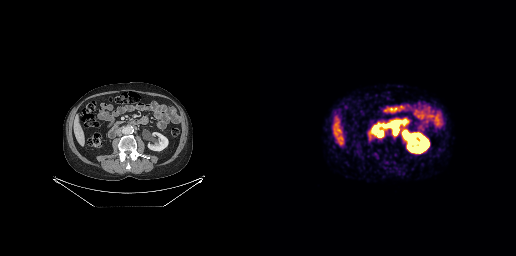
Coordinates are pixels of the whole 516×256 image, on the PET (right) panel. PSMA-avid tumor lesion bounding boxes (x0, y0)-(x1, y1): (389, 125)-(398, 134) | (376, 132)-(383, 137).
modality: PSMA PET/CT | tracer: [68Ga]Ga-PSMA-11 | view: axial | PET matrix: 256×256